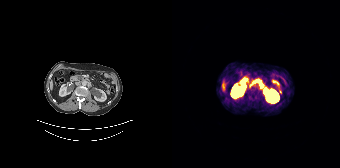
Left: CT. Right: PSMA PET, same axial level, 68Ga tracer. Acquired on Siemens Biograph 64-4R TruePoint. Slice 101 of 195. Only PSMA-avid lesion pieces thinner than 2 PET voxels on this slice (not listed).